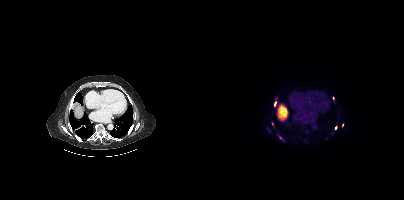
Coordinates are pixels of the whole 404×200 image, on the PET (right) panel. (showing 4 of 5 foci) PSMA-avid tumor lesion bounding box (x0, y0)-(x1, y1): (274, 101)-(276, 106). Small PSMA-avid foci (2 to 4 PET voxels across) near (center x, center y): (272, 123) / (280, 137) / (335, 127).